Left: CT. Right: PSMA PET, same axial level, [18F]PSMA-1007 tracer.
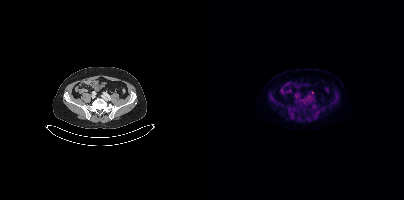
Only PSMA-avid lesion pieces thinner than 2 PET voxels on this slice (not listed).